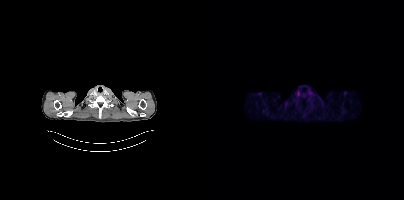
Two-panel axial: CT | PSMA PET, 18F tracer. Slice 349 of 413. No tumor lesions annotated on this slice.